Left: CT. Right: PSMA PET, same axial level, [68Ga]Ga-PSMA-11 tracer. PET matrix 256×256, 2.7 mm in-plane voxel size.
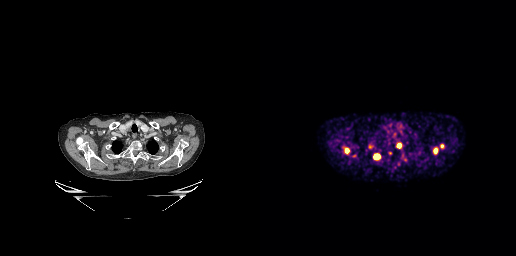
Coordinates are pixels of the whole 516×256 image, on the PET (right) panel. PSMA-avid tumor lesion bounding boxes (partial; 1 more focus not listed):
| # | x0 | y0 | x1 | y1 |
|---|---|---|---|---|
| 1 | 396 | 143 | 401 | 148 |
| 2 | 375 | 154 | 379 | 158 |
| 3 | 352 | 154 | 356 | 157 |
| 4 | 369 | 145 | 373 | 148 |
| 5 | 433 | 149 | 437 | 152 |
Small PSMA-avid foci (2 to 4 PET voxels across) near (center x, center y): (441, 145); (346, 149).